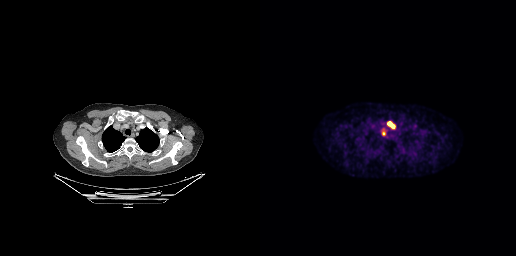
{"modality":"PSMA PET/CT","view":"axial","tracer":"18F-PSMA","image_size":[516,256],"boxes_on":"pet_panel","coord_format":"x0,y0,x1,y1","lesion_bboxes":[[387,121,395,128]],"small_foci_centers":[[383,133]]}